- Two-panel axial: CT | PSMA PET, 18F tracer
- PET matrix 200×200, 4.1 mm in-plane voxel size
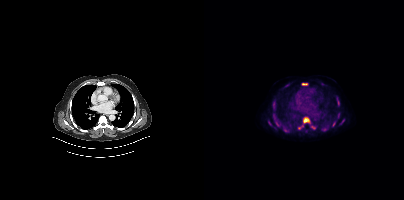
Findings: Coordinates are pixels of the whole 404×200 image, on the PET (right) panel. (showing 15 of 16 foci) PSMA-avid tumor lesion bounding boxes (x0,y0,x1,y1): [301,117,309,127], [336,98,339,106], [310,125,315,129], [302,83,307,85], [273,102,275,109], [283,127,286,131], [332,121,335,126], [341,119,344,123]. Small PSMA-avid foci (2 to 4 PET voxels across) near (center x, center y): (275, 118), (277, 124), (338, 116), (269, 123), (298, 128), (326, 128), (286, 85).